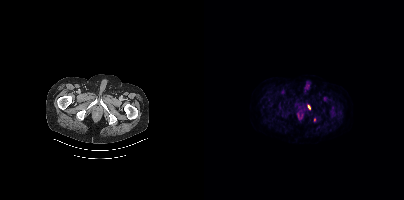
{"modality":"PSMA PET/CT","view":"axial","tracer":"18F","image_size":[404,200],"boxes_on":"pet_panel","coord_format":"x0,y0,x1,y1","lesion_bboxes":[[307,105,310,109]],"small_foci_centers":[[314,119]]}